modality: PSMA PET/CT | tracer: 68Ga-PSMA | view: axial | PET matrix: 200×200
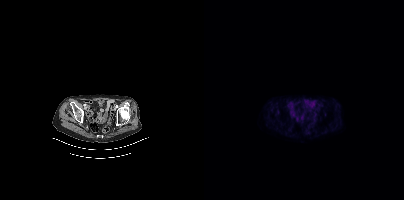
This slice has no annotated PSMA-avid lesion.